Paired axial CT (left) and PSMA PET (right), [18F]PSMA-1007 tracer. Slice 180 of 409.
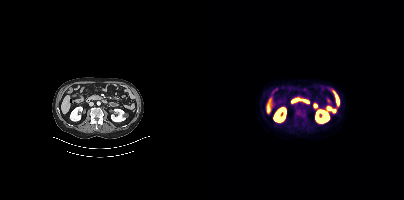
No tumor lesions annotated on this slice.